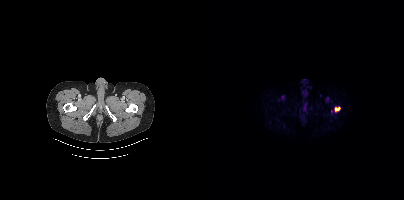
Coordinates are pixels of the whole 404×200 image, on the PET (right) panel. PSMA-avid tumor lesion bounding box (x0,y0,x1,y1): [334,106,340,112]. Small PSMA-avid focus (2 to 4 PET voxels across) near (center x, center y): (331, 111).